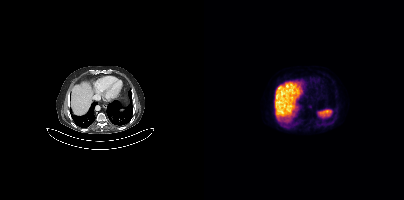
{"modality":"PSMA PET/CT","view":"axial","tracer":"18F","image_size":[404,200],"boxes_on":"pet_panel","coord_format":"x0,y0,x1,y1","psma_avid_lesions":false}